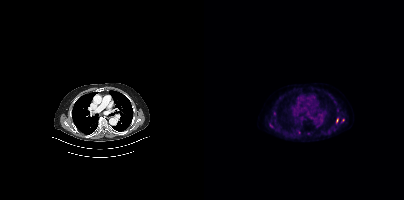
{"modality":"PSMA PET/CT","view":"axial","tracer":"[18F]PSMA-1007","image_size":[404,200],"boxes_on":"pet_panel","coord_format":"x0,y0,x1,y1","partial":true,"lesion_bboxes":[[269,123,273,127]],"small_foci_centers":[[299,131],[343,120],[337,110],[308,133]]}